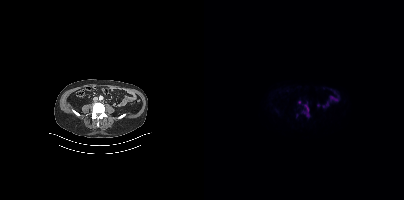
{"modality":"PSMA PET/CT","view":"axial","tracer":"18F-PSMA","image_size":[404,200],"boxes_on":"pet_panel","coord_format":"x0,y0,x1,y1","partial":true,"lesion_bboxes":[[302,103,309,114]]}